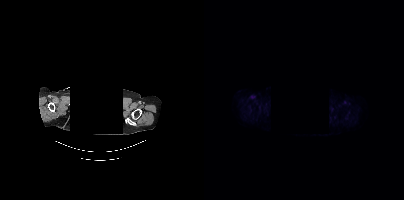
Findings: No tumor lesions annotated on this slice.
- a rectangular block over the head has been blanked out for de-identification
- Two-panel axial: CT | PSMA PET, [18F]PSMA-1007 tracer